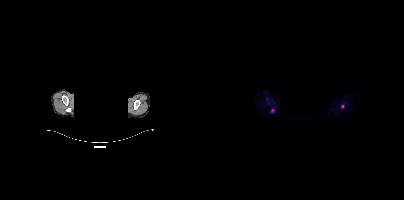
- Paired axial CT (left) and PSMA PET (right), 18F-PSMA tracer
- PET matrix 200×200, 4.1 mm in-plane voxel size
- face de-identified by blanking a block of the head
Findings: Coordinates are pixels of the whole 404×200 image, on the PET (right) panel. Small PSMA-avid foci (2 to 4 PET voxels across) near (center x, center y): (273, 110) / (342, 106).